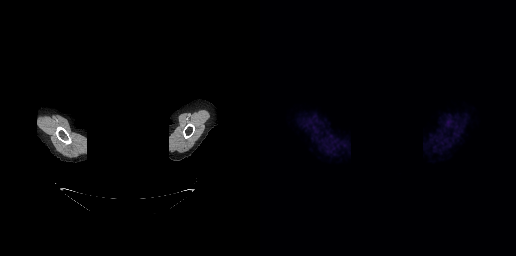
{"modality":"PSMA PET/CT","view":"axial","tracer":"18F-PSMA","image_size":[516,256],"boxes_on":"pet_panel","coord_format":"x0,y0,x1,y1","psma_avid_lesions":false,"de-identification":"head region blacked out before release"}